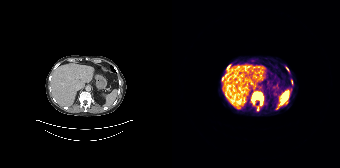
Technique: Left: CT. Right: PSMA PET, same axial level, 68Ga tracer. PET matrix 168×168, 4.1 mm in-plane voxel size.
Findings: Coordinates are pixels of the whole 340×168 image, on the PET (right) panel. (showing 4 of 7 foci) PSMA-avid tumor lesion bounding boxes (x1, y1, x2, y2): x1=252 y1=92 x2=263 y2=104 | x1=227 y1=65 x2=230 y2=70. Small PSMA-avid foci (2 to 4 PET voxels across) near (center x, center y): (222, 78) | (287, 69).